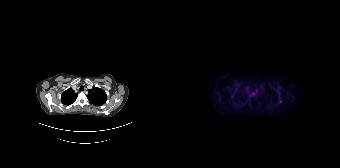
Coordinates are pixels of the whole 340×168 image, on the PET (right) panel. PSMA-avid tumor lesion bounding box (x0,y0,x1,y1): [250,91,256,96]. Small PSMA-avid focus (2 to 4 PET voxels across) near (center x, center y): (280, 101).